Paired axial CT (left) and PSMA PET (right), 18F-PSMA tracer.
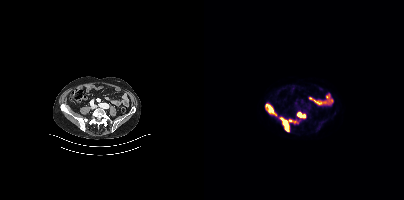
Coordinates are pixels of the whole 404×200 image, on the PET (right) panel. PSMA-avid tumor lesion bounding boxes (x0,y0,x1,y1): [280,117,298,131], [265,104,276,115], [297,112,305,117].